Two-panel axial: CT | PSMA PET, 18F tracer. Acquired on Siemens Biograph mCT Flow 20. De-identified by setting a box covering the face to black before release.
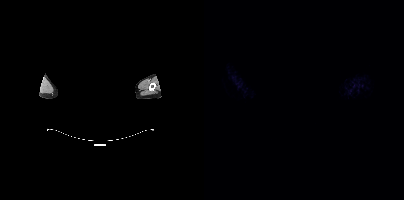
Negative for PSMA-avid disease on this slice.